- Two-panel axial: CT | PSMA PET, 18F tracer
- slice 331 of 450
- PET matrix 200×200, 4.1 mm in-plane voxel size
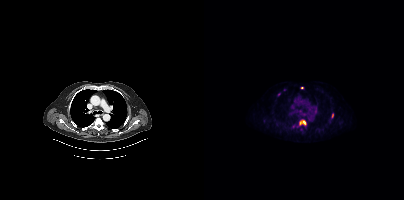
Findings: Coordinates are pixels of the whole 404×200 image, on the PET (right) panel. (showing 5 of 9 foci) PSMA-avid tumor lesion bounding boxes (x0,y0,x1,y1): [299,121,301,125]; [303,121,305,125]; [332,113,333,117]. Small PSMA-avid foci (2 to 4 PET voxels across) near (center x, center y): (284, 89); (302, 87).